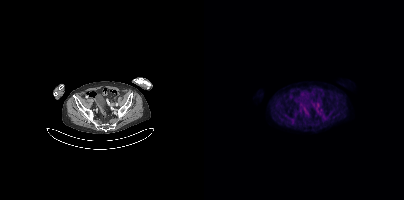
modality: PSMA PET/CT | tracer: 18F-PSMA | view: axial
Coordinates are pixels of the whole 404×200 image, on the PET (right) panel. (showing 1 of 2 foci) PSMA-avid tumor lesion bounding box (x1, y1, x2, y2): x1=317 y1=102 x2=319 y2=106.